Paired axial CT (left) and PSMA PET (right), 18F tracer. Acquired on Siemens Biograph mCT Flow 20.
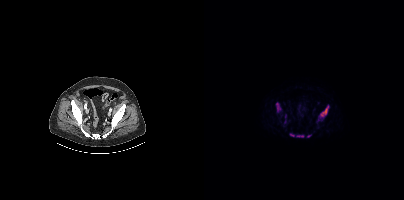
Coordinates are pixels of the whole 404×200 image, on the PET (right) panel. (showing 7 of 8 foci) PSMA-avid tumor lesion bounding boxes (x1, y1, x2, y2): x1=319 y1=104 x2=329 y2=118 / x1=276 y1=102 x2=281 y2=112 / x1=296 y1=135 x2=304 y2=137 / x1=290 y1=133 x2=294 y2=136. Small PSMA-avid foci (2 to 4 PET voxels across) near (center x, center y): (308, 136) / (285, 116) / (318, 119).